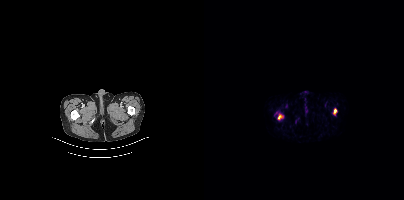
Coordinates are pixels of the whole 404×200 image, on the PET (right) panel. PSMA-avid tumor lesion bounding boxes:
| # | x0 | y0 | x1 | y1 |
|---|---|---|---|---|
| 1 | 334 | 109 | 336 | 113 |
| 2 | 278 | 115 | 281 | 119 |
Two-panel axial: CT | PSMA PET, 18F tracer. Acquired on Siemens Biograph mCT Flow 20. PET matrix 200×200, 4.1 mm in-plane voxel size.